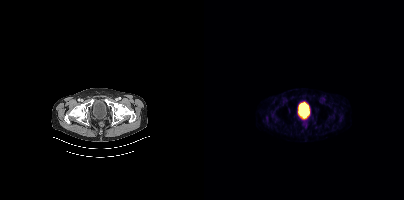
Negative for PSMA-avid disease on this slice.